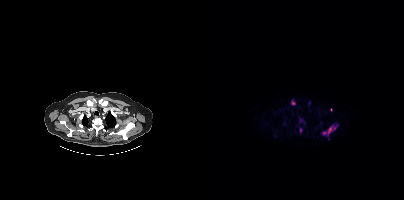
Two-panel axial: CT | PSMA PET, 18F-PSMA tracer. Acquired on Siemens Biograph mCT Flow 20.
Coordinates are pixels of the whole 404×200 image, on the PET (right) panel. PSMA-avid tumor lesion bounding boxes:
| # | x0 | y0 | x1 | y1 |
|---|---|---|---|---|
| 1 | 322 | 125 | 337 | 134 |
| 2 | 291 | 100 | 295 | 104 |
| 3 | 300 | 128 | 301 | 132 |
Small PSMA-avid foci (2 to 4 PET voxels across) near (center x, center y): (328, 138); (331, 109).